Technique: Paired axial CT (left) and PSMA PET (right), 18F-PSMA tracer. slice 207 of 389.
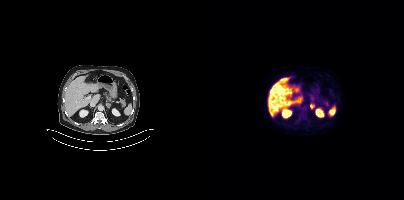
Findings: Coordinates are pixels of the whole 404×200 image, on the PET (right) panel. PSMA-avid tumor lesion bounding box (x1, y1, x2, y2): x1=310 y1=104 x2=314 y2=109.